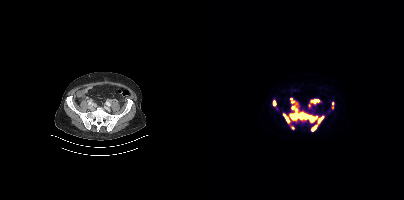
Technique: Paired axial CT (left) and PSMA PET (right), 18F tracer. acquired on Siemens Biograph mCT Flow 20. PET matrix 200×200, 4.1 mm in-plane voxel size.
Findings: Coordinates are pixels of the whole 404×200 image, on the PET (right) panel. PSMA-avid tumor lesion bounding boxes (x0, y0)-(x1, y1): (283, 98)-(324, 131) | (310, 99)-(319, 104) | (273, 100)-(276, 105) | (332, 102)-(333, 108). Small PSMA-avid foci (2 to 4 PET voxels across) near (center x, center y): (292, 127) | (309, 105).